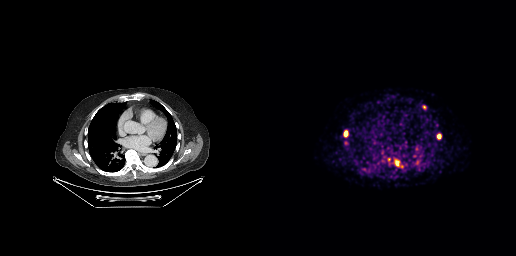
Coordinates are pixels of the whole 516×256 image, on the PET (right) panel. (showing 4 of 5 foci) PSMA-avid tumor lesion bounding boxes (x0,y0,x1,y1): [395,160,398,165]; [437,134,440,138]; [344,131,347,135]. Small PSMA-avid focus (2 to 4 PET voxels across) near (center x, center y): (424, 106).